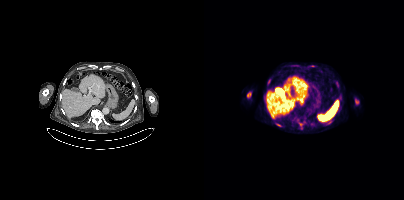
Coordinates are pixels of the whole 404×200 image, on the PET (right) panel. PSMA-avid tumor lesion bounding boxes (x0, y0)-(x1, y1): (247, 92)-(251, 97) | (355, 99)-(358, 104) | (299, 122)-(302, 126). Small PSMA-avid focus (2 to 4 PET voxels across) near (center x, center y): (277, 124).